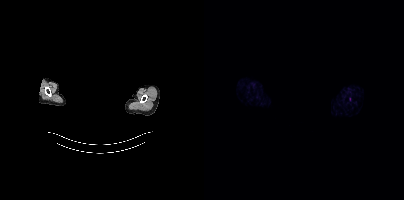
{"modality":"PSMA PET/CT","view":"axial","tracer":"68Ga-PSMA","image_size":[404,200],"boxes_on":"pet_panel","coord_format":"x0,y0,x1,y1","deidentification":"facial region redacted","psma_avid_lesions":false}